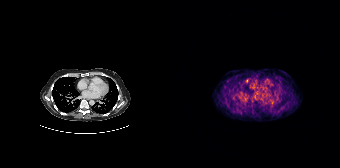
Left: CT. Right: PSMA PET, same axial level, [68Ga]Ga-PSMA-11 tracer. Slice 128 of 195. PET matrix 168×168, 4.1 mm in-plane voxel size. Only PSMA-avid lesion pieces thinner than 2 PET voxels on this slice (not listed).